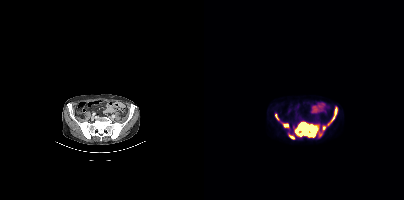
Findings: Coordinates are pixels of the whole 404×200 image, on the PET (right) panel. PSMA-avid tumor lesion bounding boxes (x0,y0,x1,y1): [295,116,334,137]; [282,123,288,127]; [335,107,337,114]; [275,114,279,120]; [289,135,293,137].
Technique: Paired axial CT (left) and PSMA PET (right), 18F tracer. slice 119 of 435. PET matrix 200×200, 4.1 mm in-plane voxel size.